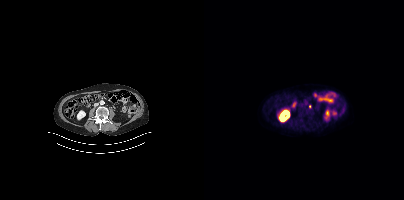
Left: CT. Right: PSMA PET, same axial level, 18F tracer. Slice 165 of 423. Coordinates are pixels of the whole 404×200 image, on the PET (right) panel. Small PSMA-avid focus (2 to 4 PET voxels across) near (center x, center y): (309, 106).